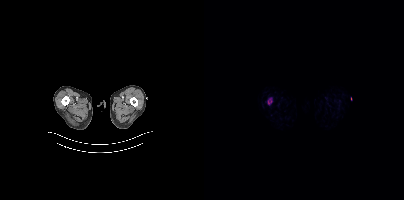
{"modality":"PSMA PET/CT","view":"axial","tracer":"[18F]PSMA-1007","image_size":[404,200],"boxes_on":"pet_panel","coord_format":"x0,y0,x1,y1","lesion_bboxes":[[268,99,271,104]]}